- Left: CT. Right: PSMA PET, same axial level, [18F]PSMA-1007 tracer
- acquired on Siemens Biograph 64-4R TruePoint
- slice 90 of 135
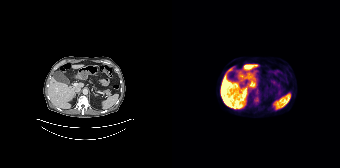
Findings: Negative for PSMA-avid disease on this slice.